- Two-panel axial: CT | PSMA PET, [18F]PSMA-1007 tracer
- acquired on Siemens Biograph mCT Flow 20
- PET matrix 200×200, 4.1 mm in-plane voxel size
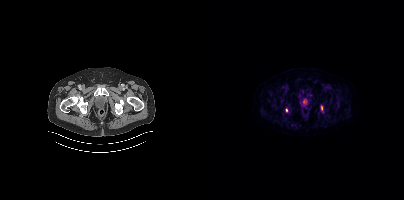
Findings: Coordinates are pixels of the whole 404×200 image, on the PET (right) panel. PSMA-avid tumor lesion bounding box (x0,y0,x1,y1): [321,106,322,110]. Small PSMA-avid focus (2 to 4 PET voxels across) near (center x, center y): (286, 110).